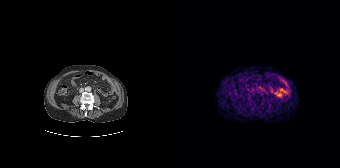
Left: CT. Right: PSMA PET, same axial level, 68Ga-PSMA tracer. Acquired on Siemens Biograph 64-4R TruePoint. This slice has no annotated PSMA-avid lesion.